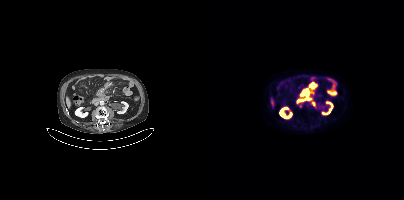
- Paired axial CT (left) and PSMA PET (right), [18F]PSMA-1007 tracer
- acquired on Siemens Biograph mCT Flow 20
Findings: Coordinates are pixels of the whole 404×200 image, on the PET (right) panel. (showing 3 of 4 foci) PSMA-avid tumor lesion bounding boxes (x0, y0)-(x1, y1): (302, 88)-(310, 94) | (309, 82)-(316, 88). Small PSMA-avid focus (2 to 4 PET voxels across) near (center x, center y): (300, 106).